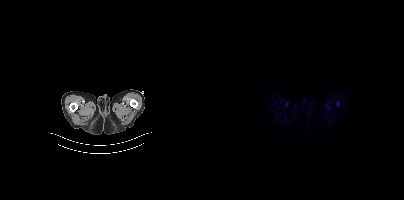
Negative for PSMA-avid disease on this slice. Two-panel axial: CT | PSMA PET, 18F-PSMA tracer. Slice 9 of 403. PET matrix 200×200, 4.1 mm in-plane voxel size.